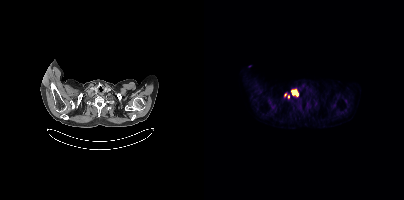
Coordinates are pixels of the whole 404×200 image, on the PET (right) panel. (showing 2 of 3 foci) PSMA-avid tumor lesion bounding box (x0, y0)-(x1, y1): (292, 90)-(298, 96). Small PSMA-avid focus (2 to 4 PET voxels across) near (center x, center y): (288, 96).